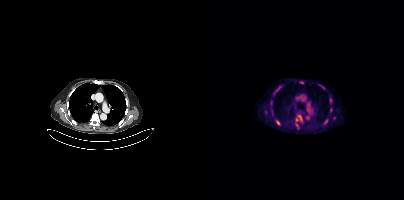
{"modality":"PSMA PET/CT","view":"axial","tracer":"18F-PSMA","image_size":[404,200],"boxes_on":"pet_panel","coord_format":"x0,y0,x1,y1","partial":true,"lesion_bboxes":[[298,115,302,120],[276,121,280,124]],"small_foci_centers":[[325,121],[302,82],[279,87],[296,119],[323,87]]}